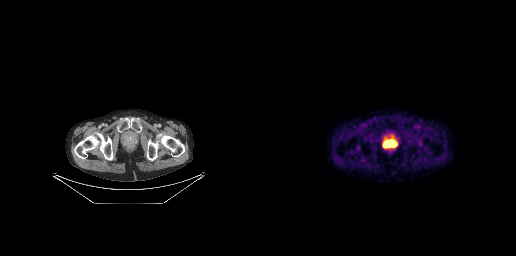
modality: PSMA PET/CT | tracer: 18F-PSMA | view: axial | PET matrix: 256×256
Coordinates are pixels of the whole 516×256 image, on the PET (right) panel. PSMA-avid tumor lesion bounding box (x0,y0,x1,y1): [383,138,396,147].